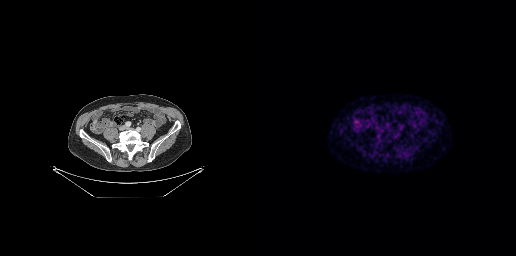
{"image_size":[516,256],"boxes_on":"pet_panel","coord_format":"x0,y0,x1,y1","psma_avid_lesions":false,"modality":"PSMA PET/CT","view":"axial","tracer":"[68Ga]Ga-PSMA-11"}